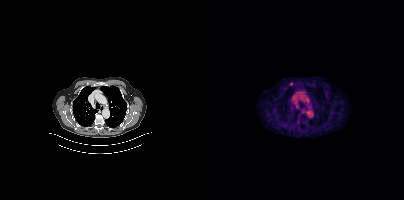
Left: CT. Right: PSMA PET, same axial level, 18F tracer. Acquired on Siemens Biograph mCT Flow 20. Coordinates are pixels of the whole 404×200 image, on the PET (right) panel. Small PSMA-avid focus (2 to 4 PET voxels across) near (center x, center y): (291, 84).